Paired axial CT (left) and PSMA PET (right), 18F-PSMA tracer. Acquired on Siemens Biograph mCT Flow 20. Slice 278 of 403.
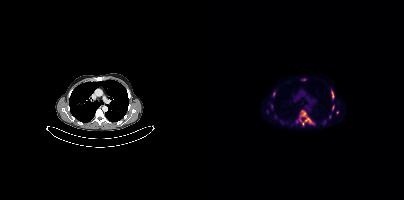
Coordinates are pixels of the whole 404×200 image, on the PET (right) panel. (showing 8 of 10 foci) PSMA-avid tumor lesion bounding boxes (x0, y0)-(x1, y1): (296, 110)-(314, 125) | (331, 90)-(334, 99) | (273, 92)-(275, 96) | (332, 105)-(334, 110). Small PSMA-avid foci (2 to 4 PET voxels across) near (center x, center y): (337, 112) | (271, 106) | (329, 116) | (304, 79).